Paired axial CT (left) and PSMA PET (right), 18F-PSMA tracer. Slice 277 of 429.
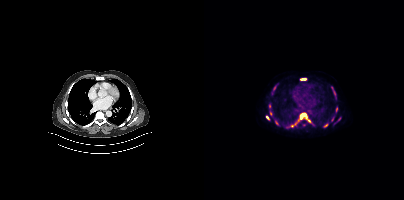
Coordinates are pixels of the whole 404×200 image, on the PET (right) panel. (showing 9 of 13 foci) PSMA-avid tumor lesion bounding boxes (x0,y0,x1,y1): [297,113,306,122]; [300,78,306,80]; [286,125,290,128]; [273,85,276,89]; [275,120,278,124]. Small PSMA-avid foci (2 to 4 PET voxels across) near (center x, center y): (267, 117); (334, 92); (326, 125); (331, 87).